Paired axial CT (left) and PSMA PET (right), [68Ga]Ga-PSMA-11 tracer. PET matrix 256×256, 2.7 mm in-plane voxel size.
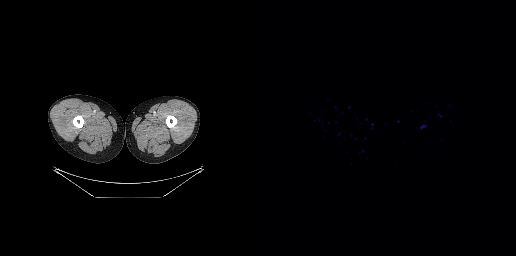
No PSMA-avid tumor lesions on this slice.